modality: PSMA PET/CT | tracer: 18F-PSMA | view: axial
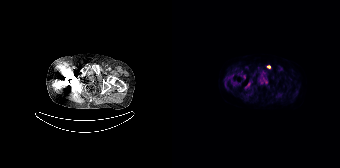
Coordinates are pixels of the whole 340×168 image, on the PET (right) panel. Small PSMA-avid foci (2 to 4 PET voxels across) near (center x, center y): (268, 66); (266, 81).